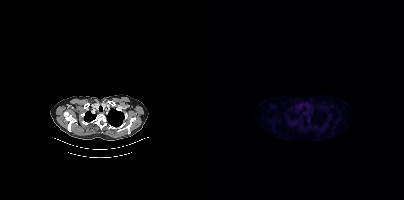
Findings: Only PSMA-avid lesion pieces thinner than 2 PET voxels on this slice (not listed).
Technique: Left: CT. Right: PSMA PET, same axial level, [18F]PSMA-1007 tracer. acquired on Siemens Biograph mCT Flow 20. PET matrix 200×200, 4.1 mm in-plane voxel size.